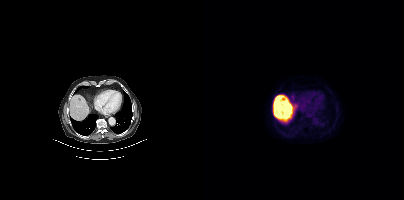
Left: CT. Right: PSMA PET, same axial level, [18F]PSMA-1007 tracer. Slice position z = -486 mm. This slice has no annotated PSMA-avid lesion.